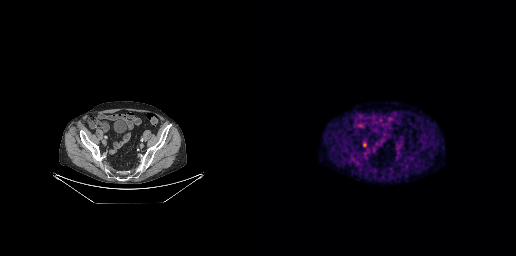
Two-panel axial: CT | PSMA PET, [18F]PSMA-1007 tracer. Coordinates are pixels of the whole 516×256 image, on the PET (right) panel. Small PSMA-avid focus (2 to 4 PET voxels across) near (center x, center y): (364, 145).